Two-panel axial: CT | PSMA PET, 18F tracer. Acquired on Siemens Biograph mCT Flow 20. PET matrix 200×200, 4.1 mm in-plane voxel size.
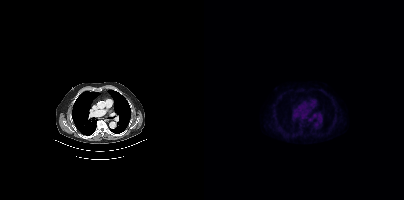
Coordinates are pixels of the whole 404×200 image, on the PET (right) panel. Small PSMA-avid focus (2 to 4 PET voxels across) near (center x, center y): (309, 119).